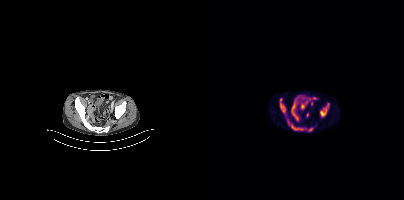
modality: PSMA PET/CT | tracer: [18F]PSMA-1007 | view: axial
Coordinates are pixels of the whole 404×200 image, on the PET (right) panel. (showing 4 of 5 foci) PSMA-avid tumor lesion bounding boxes (x1, y1, x2, y2): x1=287 y1=118 x2=306 y2=130; x1=320 y1=103 x2=329 y2=115; x1=280 y1=98 x2=285 y2=113. Small PSMA-avid focus (2 to 4 PET voxels across) near (center x, center y): (309, 130).